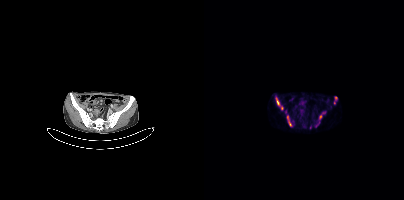
Coordinates are pixels of the whole 404×200 image, on the PET (right) panel. PSMA-avid tumor lesion bounding boxes (x0,y0,x1,y1): [276,97,279,105]; [319,112,325,119]; [335,96,337,100]; [289,121,290,125]. Small PSMA-avid foci (2 to 4 PET voxels across) near (center x, center y): (287, 117); (281, 108); (334, 102); (285, 111).